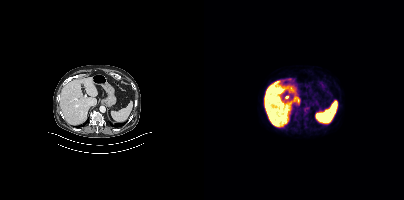
{"modality":"PSMA PET/CT","view":"axial","tracer":"[18F]PSMA-1007","image_size":[404,200],"boxes_on":"pet_panel","coord_format":"x0,y0,x1,y1","psma_avid_lesions":false}